- Left: CT. Right: PSMA PET, same axial level, 18F tracer
- slice position z = -1058 mm
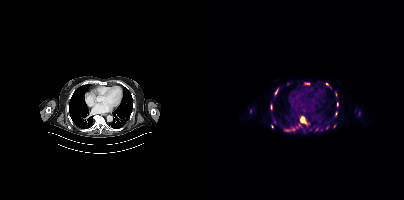
Findings: Coordinates are pixels of the whole 404×200 image, on the PET (right) panel. (showing 12 of 16 foci) PSMA-avid tumor lesion bounding boxes (x0,y0,x1,y1): [300,116,306,123], [275,89,278,94], [285,129,289,131], [305,83,309,84], [337,102,338,106], [271,105,272,109]. Small PSMA-avid foci (2 to 4 PET voxels across) near (center x, center y): (292, 129), (336, 113), (316, 129), (327, 84), (250, 110), (296, 127).